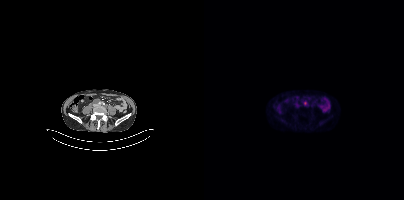
modality: PSMA PET/CT | tracer: [18F]PSMA-1007 | view: axial
Coordinates are pixels of the whole 404×200 image, on the PET (right) panel. Small PSMA-avid focus (2 to 4 PET voxels across) near (center x, center y): (305, 103).